Technique: Paired axial CT (left) and PSMA PET (right), 18F-PSMA tracer. slice position z = -278 mm.
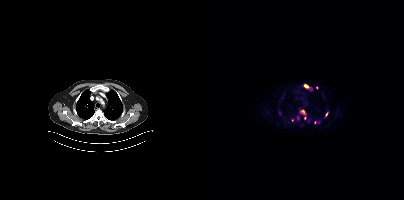
Findings: Coordinates are pixels of the whole 404×200 image, on the PET (right) panel. (showing 7 of 10 foci) PSMA-avid tumor lesion bounding boxes (x0,y0,x1,y1): [303,84,311,89], [300,110,305,114], [324,111,327,117]. Small PSMA-avid foci (2 to 4 PET voxels across) near (center x, center y): (298, 117), (279, 112), (317, 87), (304, 118).